- Paired axial CT (left) and PSMA PET (right), [68Ga]Ga-PSMA-11 tracer
- PET matrix 256×256, 2.7 mm in-plane voxel size
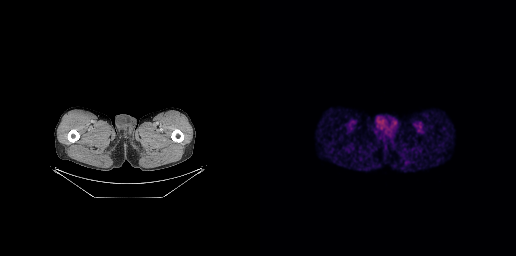
Findings: Negative for PSMA-avid disease on this slice.